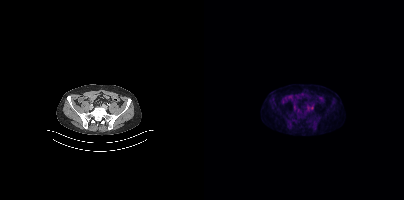
Left: CT. Right: PSMA PET, same axial level, 18F tracer. PET matrix 200×200, 4.1 mm in-plane voxel size. Only PSMA-avid lesion pieces thinner than 2 PET voxels on this slice (not listed).